Paired axial CT (left) and PSMA PET (right), 18F tracer. PET matrix 200×200, 4.1 mm in-plane voxel size.
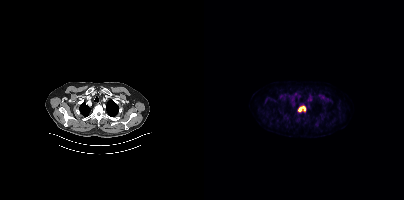
Coordinates are pixels of the whole 404×200 image, on the PET (right) panel. PSMA-avid tumor lesion bounding box (x0, y0)-(x1, y1): (298, 106)-(305, 111).